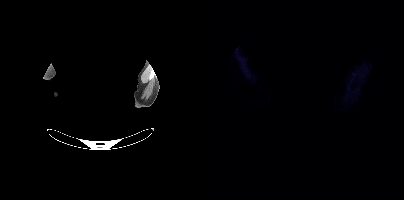
Findings: Negative for PSMA-avid disease on this slice.
Technique: Left: CT. Right: PSMA PET, same axial level, 18F-PSMA tracer. acquired on Siemens Biograph mCT Flow 20.
Note: The face region was removed for patient privacy by blanking a rectangle over the head.